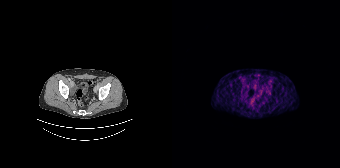
Left: CT. Right: PSMA PET, same axial level, 68Ga tracer. Slice 41 of 165. PET matrix 168×168, 4.1 mm in-plane voxel size. Negative for PSMA-avid disease on this slice.